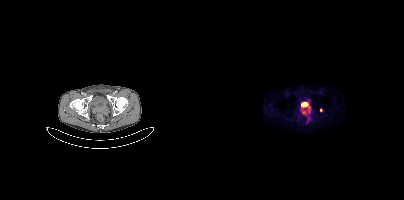
- Two-panel axial: CT | PSMA PET, 68Ga tracer
- acquired on Siemens Biograph mCT Flow 20
- slice position z = -1666 mm
Findings: Coordinates are pixels of the whole 404×200 image, on the PET (right) panel. PSMA-avid tumor lesion bounding boxes (x1, y1, x2, y2): x1=307 y1=115 x2=310 y2=122 / x1=301 y1=110 x2=306 y2=114 / x1=308 y1=106 x2=310 y2=112. Small PSMA-avid focus (2 to 4 PET voxels across) near (center x, center y): (321, 109).